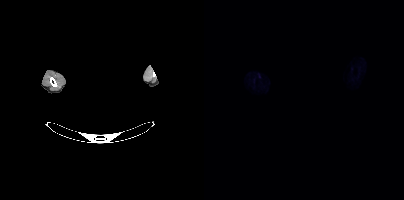
Findings: This slice has no annotated PSMA-avid lesion.
- Two-panel axial: CT | PSMA PET, [18F]PSMA-1007 tracer
- slice 427 of 448
- a rectangular block over the head has been blanked out for de-identification